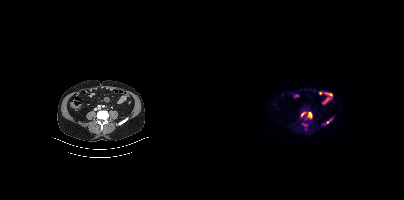
Coordinates are pixels of the whole 404×200 image, on the PET (right) panel. PSMA-avid tumor lesion bounding boxes (x1, y1, x2, y2): x1=308 y1=112 x2=311 y2=117 | x1=301 y1=112 x2=304 y2=116. Small PSMA-avid focus (2 to 4 PET voxels across) near (center x, center y): (327, 122).
modality: PSMA PET/CT | tracer: 18F | view: axial | PET matrix: 200×200